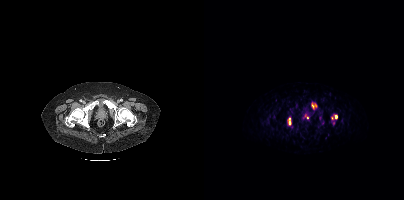
Findings: Coordinates are pixels of the whole 404×200 image, on the PET (right) panel. (showing 4 of 5 foci) PSMA-avid tumor lesion bounding boxes (x0,y0,x1,y1): [311,102,317,108], [289,118,290,124]. Small PSMA-avid foci (2 to 4 PET voxels across) near (center x, center y): (336, 116), (307, 117).
Technique: Left: CT. Right: PSMA PET, same axial level, 68Ga tracer. PET matrix 200×200, 4.1 mm in-plane voxel size.